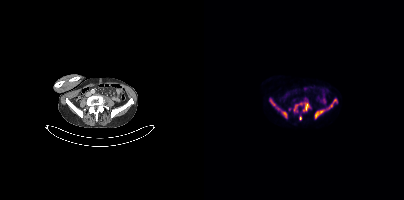
Left: CT. Right: PSMA PET, same axial level, [18F]PSMA-1007 tracer. Slice 146 of 409. Coordinates are pixels of the whole 404×200 image, on the PET (right) panel. PSMA-avid tumor lesion bounding boxes (x0, y0)-(x1, y1): (315, 109)-(325, 118) | (303, 103)-(309, 111) | (329, 98)-(337, 108) | (270, 100)-(279, 110) | (281, 111)-(286, 117) | (294, 104)-(297, 110). Small PSMA-avid foci (2 to 4 PET voxels across) near (center x, center y): (300, 117) | (301, 103).